- Paired axial CT (left) and PSMA PET (right), 18F-PSMA tracer
- PET matrix 200×200, 4.1 mm in-plane voxel size
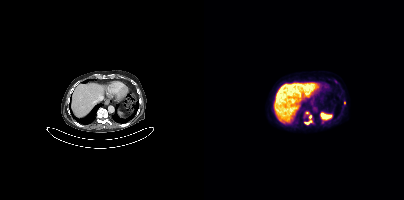
Findings: Coordinates are pixels of the whole 404×200 image, on the PET (right) panel. PSMA-avid tumor lesion bounding boxes (x0, y0)-(x1, y1): (304, 120)-(311, 124) / (302, 115)-(305, 119). Small PSMA-avid foci (2 to 4 PET voxels across) near (center x, center y): (310, 116) / (307, 112) / (344, 102).